Two-panel axial: CT | PSMA PET, 18F-PSMA tracer. PET matrix 200×200, 4.1 mm in-plane voxel size.
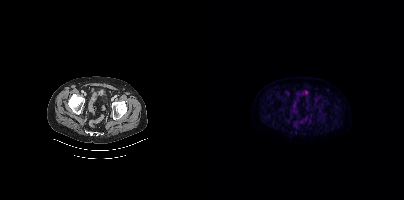
This slice has no annotated PSMA-avid lesion.